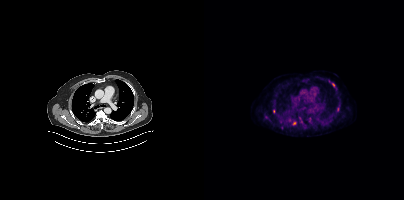
Left: CT. Right: PSMA PET, same axial level, 18F tracer. Acquired on Siemens Biograph mCT Flow 20. PET matrix 200×200, 4.1 mm in-plane voxel size. Coordinates are pixels of the whole 404×200 image, on the PET (right) panel. (showing 7 of 9 foci) PSMA-avid tumor lesion bounding boxes (x0, y0)-(x1, y1): (337, 105)-(339, 111) / (309, 119)-(311, 123) / (299, 117)-(302, 122). Small PSMA-avid foci (2 to 4 PET voxels across) near (center x, center y): (294, 123) / (333, 84) / (273, 111) / (330, 120).